Two-panel axial: CT | PSMA PET, 18F-PSMA tracer. Slice position z = -422 mm.
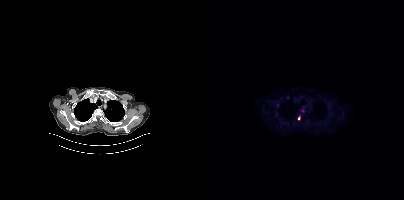
Coordinates are pixels of the whole 404×200 image, on the PET (right) panel. PSMA-avid tumor lesion bounding boxes (partial; 1 more focus not listed):
| # | x0 | y0 | x1 | y1 |
|---|---|---|---|---|
| 1 | 298 | 116 | 300 | 120 |